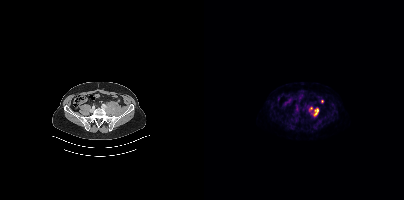
Coordinates are pixels of the whole 404×200 image, on the PET (right) panel. PSMA-avid tumor lesion bounding boxes:
| # | x0 | y0 | x1 | y1 |
|---|---|---|---|---|
| 1 | 313 | 108 | 318 | 116 |
Small PSMA-avid foci (2 to 4 PET voxels across) near (center x, center y): (310, 108); (322, 101).
Paired axial CT (left) and PSMA PET (right), 18F-PSMA tracer.